modality: PSMA PET/CT | tracer: 18F-PSMA | view: axial | PET matrix: 200×200
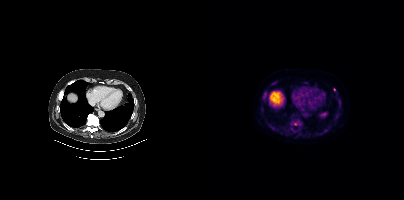
Coordinates are pixels of the whole 404×200 image, on the PET (right) panel. (showing 1 of 2 foci) Small PSMA-avid focus (2 to 4 PET voxels across) near (center x, center y): (334, 89).